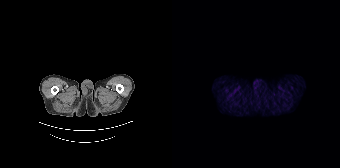
Technique: Left: CT. Right: PSMA PET, same axial level, 68Ga tracer. slice 20 of 195. PET matrix 168×168, 4.1 mm in-plane voxel size.
Findings: This slice has no annotated PSMA-avid lesion.